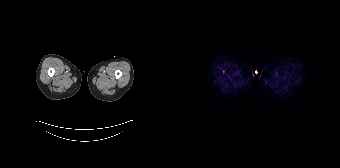
modality: PSMA PET/CT | tracer: [68Ga]Ga-PSMA-11 | view: axial
Only PSMA-avid lesion pieces thinner than 2 PET voxels on this slice (not listed).